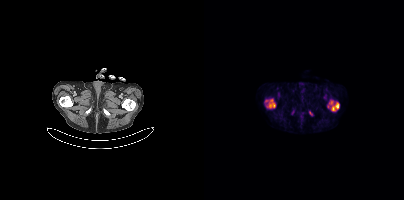
Coordinates are pixels of the whole 404×200 image, on the PET (right) panel. (showing 3 of 5 foci) PSMA-avid tumor lesion bounding boxes (x0,y0,x1,y1): [329,101,339,111] [268,99,275,108]. Small PSMA-avid focus (2 to 4 PET voxels across) near (center x, center y): (266, 100).
modality: PSMA PET/CT | tracer: 18F | view: axial